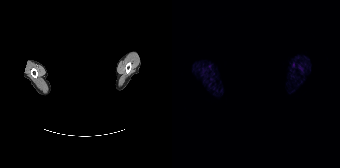
Findings: Negative for PSMA-avid disease on this slice.
Technique: Two-panel axial: CT | PSMA PET, 68Ga tracer. acquired on Siemens Biograph 64-4R TruePoint.
Note: Face de-identified by blanking a block of the head.